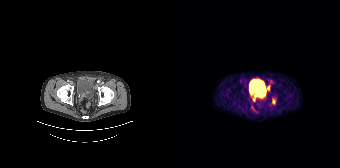
Two-panel axial: CT | PSMA PET, 68Ga-PSMA tracer. Acquired on Siemens Biograph 64-4R TruePoint. PET matrix 168×168, 4.1 mm in-plane voxel size. Coordinates are pixels of the whole 340×168 image, on the PET (right) panel. PSMA-avid tumor lesion bounding box (x1, y1, x2, y2): x1=272 y1=99 x2=275 y2=103. Small PSMA-avid focus (2 to 4 PET voxels across) near (center x, center y): (268, 87).